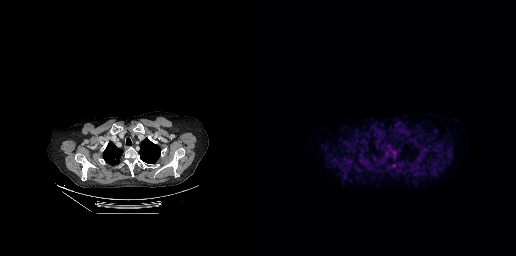
{"modality":"PSMA PET/CT","view":"axial","tracer":"18F","image_size":[516,256],"boxes_on":"pet_panel","coord_format":"x0,y0,x1,y1","lesion_bboxes":[[391,163,397,169]]}